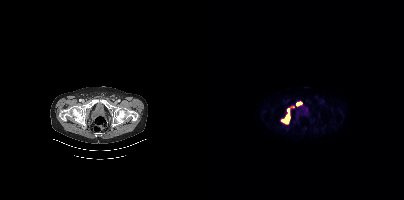
{"modality":"PSMA PET/CT","view":"axial","tracer":"18F","image_size":[404,200],"boxes_on":"pet_panel","coord_format":"x0,y0,x1,y1","lesion_bboxes":[[282,114,289,123],[296,102,301,105],[288,108,289,112]],"small_foci_centers":[[292,106]]}